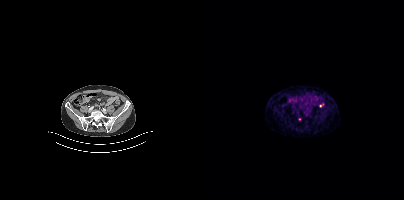
Only PSMA-avid lesion pieces thinner than 2 PET voxels on this slice (not listed).